Two-panel axial: CT | PSMA PET, 18F tracer. Acquired on Siemens Biograph mCT Flow 20. Slice position z = -864 mm. PET matrix 200×200, 4.1 mm in-plane voxel size. Privacy masking over the head, with the pixels inside a rectangle set to black.
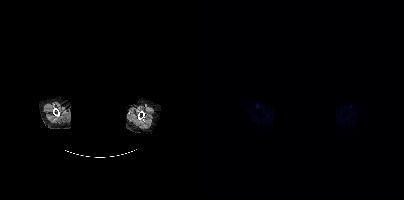
This slice has no annotated PSMA-avid lesion.